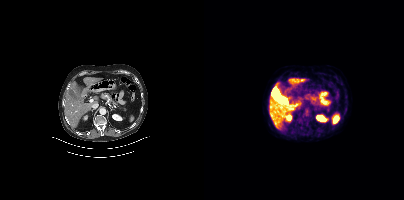
No tumor lesions annotated on this slice.